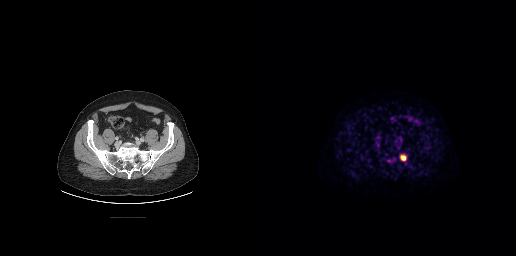
Technique: Left: CT. Right: PSMA PET, same axial level, [18F]PSMA-1007 tracer.
Findings: Coordinates are pixels of the whole 516×256 image, on the PET (right) panel. PSMA-avid tumor lesion bounding box (x0,y0,x1,y1): [400,154,406,161]. Small PSMA-avid focus (2 to 4 PET voxels across) near (center x, center y): (388, 160).